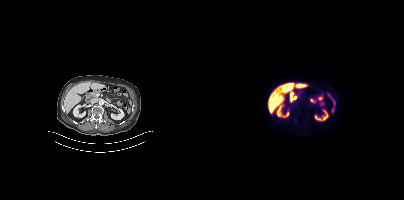
Coordinates are pixels of the whole 404×200 image, on the PET (right) panel. Small PSMA-avid focus (2 to 4 PET voxels across) near (center x, center y): (295, 120).